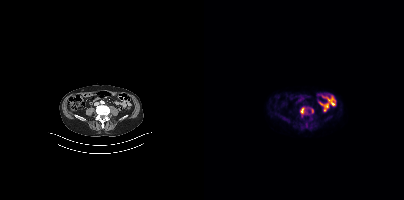
Technique: Two-panel axial: CT | PSMA PET, 18F-PSMA tracer. slice 127 of 401.
Findings: Coordinates are pixels of the whole 404×200 image, on the PET (right) panel. PSMA-avid tumor lesion bounding box (x0, y0)-(x1, y1): (301, 108)-(307, 113). Small PSMA-avid foci (2 to 4 PET voxels across) near (center x, center y): (306, 126); (312, 110).